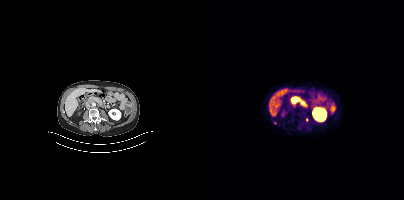
{"modality":"PSMA PET/CT","view":"axial","tracer":"68Ga","image_size":[404,200],"boxes_on":"pet_panel","coord_format":"x0,y0,x1,y1","partial":true,"lesion_bboxes":[[291,100,296,103]],"small_foci_centers":[[307,119]]}